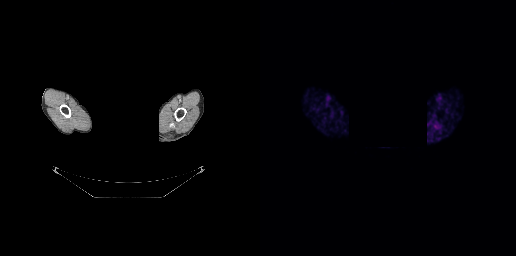
Face de-identified by blanking a block of the head.
No PSMA-avid tumor lesions on this slice.